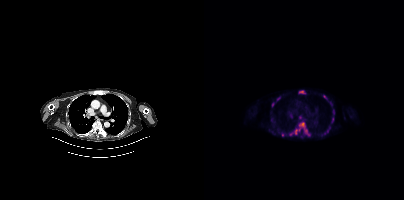
Paired axial CT (left) and PSMA PET (right), 18F tracer. Slice 304 of 415. PET matrix 200×200, 4.1 mm in-plane voxel size.
Coordinates are pixels of the whole 404×200 image, on the PET (right) panel. PSMA-avid tumor lesion bounding boxes (partial; 3 more foci not listed):
| # | x0 | y0 | x1 | y1 |
|---|---|---|---|---|
| 1 | 299 | 122 | 310 | 136 |
| 2 | 289 | 128 | 300 | 135 |
| 3 | 281 | 132 | 284 | 136 |
| 4 | 272 | 102 | 274 | 106 |
| 5 | 299 | 91 | 303 | 92 |
Small PSMA-avid foci (2 to 4 PET voxels across) near (center x, center y): (278, 98); (300, 117); (324, 96); (325, 133); (333, 111); (272, 131).